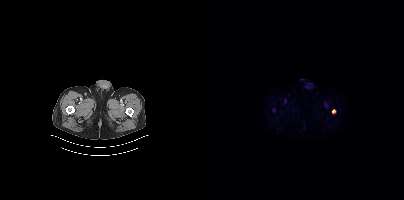
Findings: Coordinates are pixels of the whole 404×200 image, on the PET (right) panel. PSMA-avid tumor lesion bounding box (x0,y0,x1,y1): [332,109,335,113].
- Two-panel axial: CT | PSMA PET, [18F]PSMA-1007 tracer
- slice 40 of 444
- PET matrix 200×200, 4.1 mm in-plane voxel size